The head region is masked for de-identification.
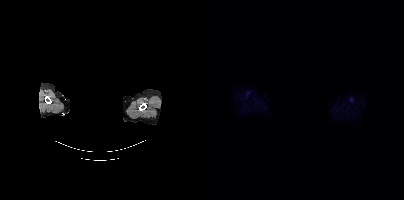
This slice has no annotated PSMA-avid lesion.